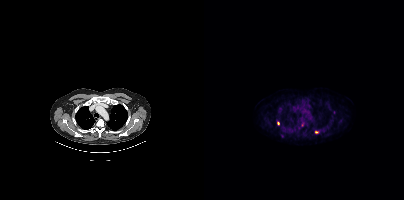
Coordinates are pixels of the whole 404×200 image, on the PET (right) panel. (showing 3 of 4 foci) PSMA-avid tumor lesion bounding boxes (x0,y0,x1,y1): [301,122,304,126] [277,121,279,125]. Small PSMA-avid focus (2 to 4 PET voxels across) near (center x, center y): (316, 132).